Two-panel axial: CT | PSMA PET, 18F tracer. Acquired on Siemens Biograph mCT Flow 20.
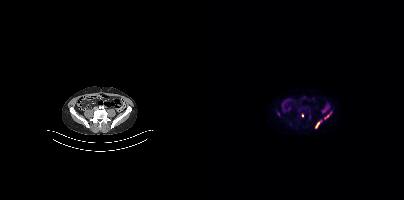
Coordinates are pixels of the whole 404×200 image, on the PET (right) panel. PSMA-avid tumor lesion bounding boxes:
| # | x0 | y0 | x1 | y1 |
|---|---|---|---|---|
| 1 | 315 | 120 | 321 | 128 |
| 2 | 324 | 114 | 329 | 119 |
Small PSMA-avid focus (2 to 4 PET voxels across) near (center x, center y): (302, 115).